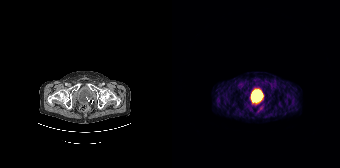
This slice has no annotated PSMA-avid lesion. Two-panel axial: CT | PSMA PET, 68Ga-PSMA tracer. Acquired on Siemens Biograph 64-4R TruePoint. Slice 28 of 165. PET matrix 168×168, 4.1 mm in-plane voxel size.